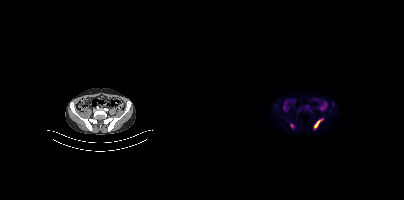
Coordinates are pixels of the whole 404×200 image, on the PET (right) panel. PSMA-avid tumor lesion bounding box (x0,y0,x1,y1): [314,119,322,128]. Small PSMA-avid focus (2 to 4 PET voxels across) near (center x, center y): (292, 125).